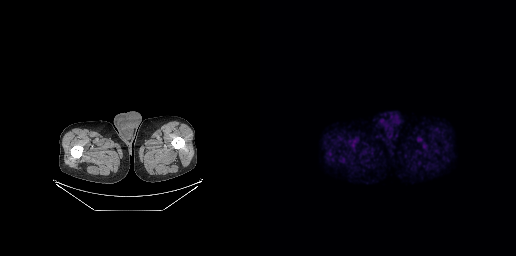
{"modality":"PSMA PET/CT","view":"axial","tracer":"18F","image_size":[516,256],"boxes_on":"pet_panel","coord_format":"x0,y0,x1,y1","psma_avid_lesions":false}